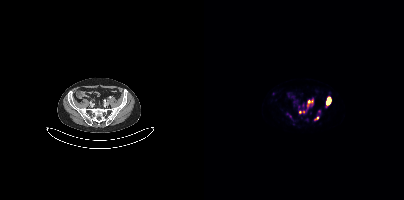
Technique: Two-panel axial: CT | PSMA PET, 68Ga tracer. PET matrix 200×200, 4.1 mm in-plane voxel size.
Findings: Coordinates are pixels of the whole 404×200 image, on the PET (right) panel. (showing 6 of 7 foci) PSMA-avid tumor lesion bounding boxes (x1, y1, x2, y2): x1=307 y1=100 x2=312 y2=110 | x1=326 y1=97 x2=330 y2=104. Small PSMA-avid foci (2 to 4 PET voxels across) near (center x, center y): (316, 118) | (319, 111) | (300, 112) | (303, 111).